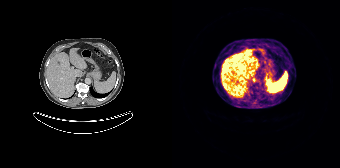
Coordinates are pixels of the whole 340×168 image, on the PET (right) panel. Small PSMA-avid focus (2 to 4 PET voxels across) near (center x, center y): (253, 79).